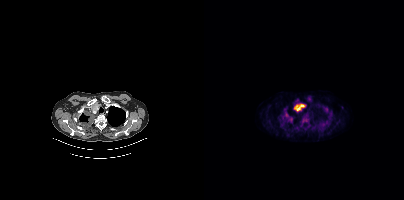
Findings: Coordinates are pixels of the whole 404×200 image, on the PET (right) panel. PSMA-avid tumor lesion bounding boxes (x0,y0,x1,y1): [282,108,292,121]; [294,104,304,111]; [302,115,306,119].
Technique: Paired axial CT (left) and PSMA PET (right), [18F]PSMA-1007 tracer. slice position z = -1024 mm.